Left: CT. Right: PSMA PET, same axial level, 68Ga tracer. Acquired on Siemens Biograph 64-4R TruePoint.
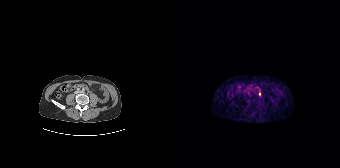
Coordinates are pixels of the whole 340×168 image, on the PET (right) panel. Small PSMA-avid focus (2 to 4 PET voxels across) near (center x, center y): (259, 93).